- any black rectangle over the head is a privacy mask, not anatomy
- Left: CT. Right: PSMA PET, same axial level, 18F tracer
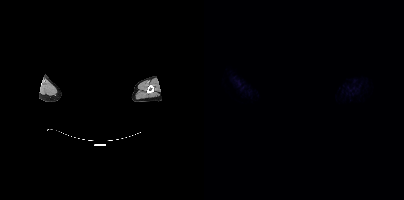
Findings: This slice has no annotated PSMA-avid lesion.